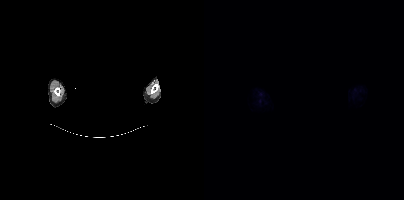
Technique: Paired axial CT (left) and PSMA PET (right), 18F tracer.
Note: Facial anatomy redacted by setting a rectangular region of the head to black.
Findings: No PSMA-avid tumor lesions on this slice.